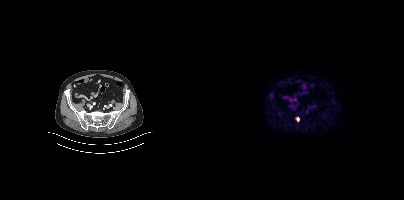
{"modality":"PSMA PET/CT","view":"axial","tracer":"18F","image_size":[404,200],"boxes_on":"pet_panel","coord_format":"x0,y0,x1,y1","lesion_bboxes":[[295,117,299,121]]}